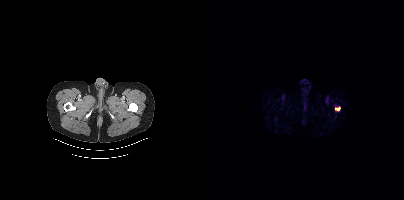
{"image_size":[404,200],"boxes_on":"pet_panel","coord_format":"x0,y0,x1,y1","partial":true,"lesion_bboxes":[[335,106,340,111]],"modality":"PSMA PET/CT","view":"axial","tracer":"18F"}